modality: PSMA PET/CT | tracer: [18F]PSMA-1007 | view: axial
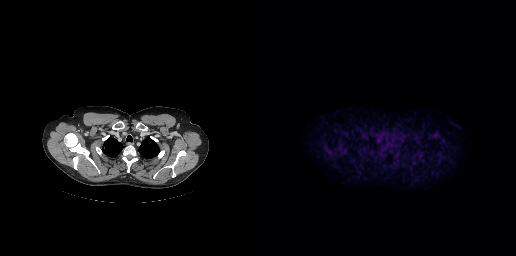
No tumor lesions annotated on this slice.